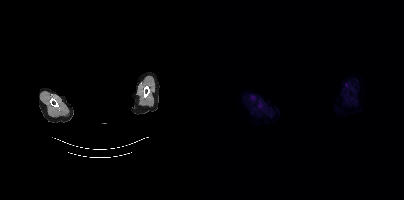
Left: CT. Right: PSMA PET, same axial level, [18F]PSMA-1007 tracer. De-identified by setting a box covering the face to black before release. No PSMA-avid tumor lesions on this slice.